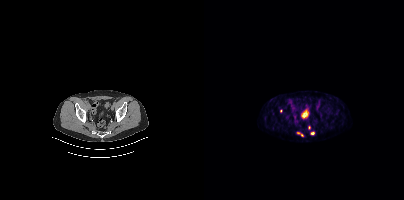
{"modality":"PSMA PET/CT","view":"axial","tracer":"[68Ga]Ga-PSMA-11","image_size":[404,200],"boxes_on":"pet_panel","coord_format":"x0,y0,x1,y1","partial":true,"lesion_bboxes":[[297,132,303,136]],"small_foci_centers":[[312,133],[309,127]]}